Left: CT. Right: PSMA PET, same axial level, 18F tracer. Acquired on Siemens Biograph mCT Flow 20. Slice position z = -821 mm. PET matrix 200×200, 4.1 mm in-plane voxel size.
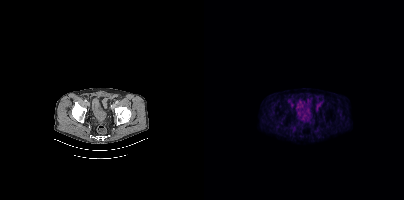
No tumor lesions annotated on this slice.